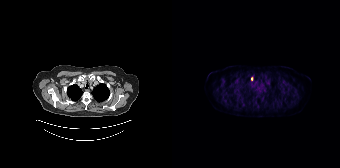
Only PSMA-avid lesion pieces thinner than 2 PET voxels on this slice (not listed).
modality: PSMA PET/CT | tracer: 18F-PSMA | view: axial | PET matrix: 168×168